Two-panel axial: CT | PSMA PET, [18F]PSMA-1007 tracer. Acquired on Siemens Biograph mCT Flow 20. PET matrix 200×200, 4.1 mm in-plane voxel size.
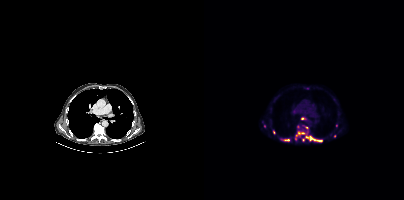
Coordinates are pixels of the whole 404×200 image, on the PET (right) panel. PSMA-avid tumor lesion bounding boxes (partial; 4 more foci not listed):
| # | x0 | y0 | x1 | y1 |
|---|---|---|---|---|
| 1 | 305 | 135 | 315 | 140 |
| 2 | 298 | 132 | 304 | 135 |
| 3 | 284 | 139 | 289 | 141 |
Small PSMA-avid foci (2 to 4 PET voxels across) near (center x, center y): (319, 140); (273, 132); (302, 118); (298, 125); (306, 127); (334, 135); (303, 140).